modality: PSMA PET/CT | tracer: 18F-PSMA | view: axial
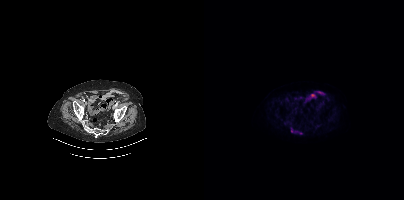
Coordinates are pixels of the whole 404×200 image, on the PET (right) panel. (showing 1 of 2 foci) Small PSMA-avid focus (2 to 4 PET voxels across) near (center x, center y): (291, 131).